Two-panel axial: CT | PSMA PET, [18F]PSMA-1007 tracer. Acquired on Siemens Biograph mCT Flow 20. Slice 110 of 405. PET matrix 200×200, 4.1 mm in-plane voxel size.
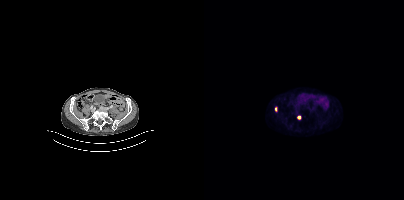
Coordinates are pixels of the whole 404×200 image, on the PET (right) panel. PSMA-avid tumor lesion bounding boxes:
| # | x0 | y0 | x1 | y1 |
|---|---|---|---|---|
| 1 | 275 | 107 | 277 | 111 |
Small PSMA-avid focus (2 to 4 PET voxels across) near (center x, center y): (298, 117).